Two-panel axial: CT | PSMA PET, [18F]PSMA-1007 tracer. Acquired on Siemens Biograph mCT Flow 20. Slice position z = -1523 mm. PET matrix 200×200, 4.1 mm in-plane voxel size.
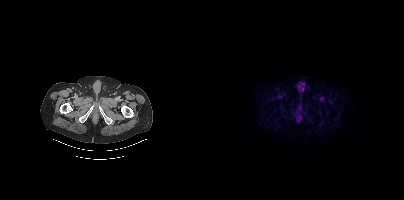
No PSMA-avid tumor lesions on this slice.